Left: CT. Right: PSMA PET, same axial level, [18F]PSMA-1007 tracer. Acquired on Siemens Biograph mCT Flow 20. Slice 101 of 387.
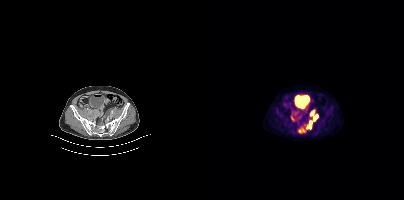
Coordinates are pixels of the whole 404×200 image, on the PET (right) panel. PSMA-avid tumor lesion bounding boxes:
| # | x0 | y0 | x1 | y1 |
|---|---|---|---|---|
| 1 | 298 | 121 | 311 | 132 |
| 2 | 291 | 112 | 296 | 120 |
| 3 | 313 | 115 | 317 | 120 |
Small PSMA-avid focus (2 to 4 PET voxels across) near (center x, center y): (311, 113).